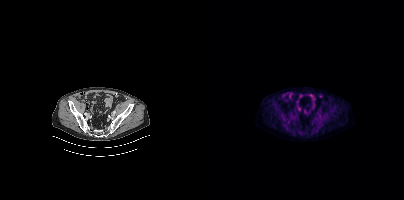
Technique: Two-panel axial: CT | PSMA PET, [18F]PSMA-1007 tracer. slice position z = 46 mm. PET matrix 200×200, 4.1 mm in-plane voxel size.
Findings: No tumor lesions annotated on this slice.